Technique: Paired axial CT (left) and PSMA PET (right), [18F]PSMA-1007 tracer.
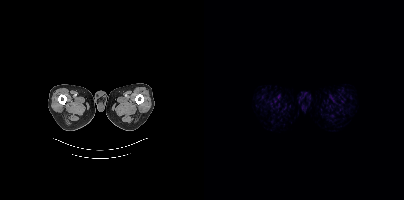
Findings: No PSMA-avid tumor lesions on this slice.